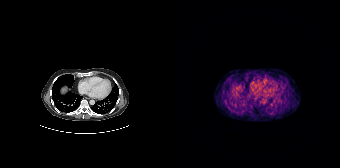
Paired axial CT (left) and PSMA PET (right), 68Ga-PSMA tracer. PET matrix 168×168, 4.1 mm in-plane voxel size. No tumor lesions annotated on this slice.